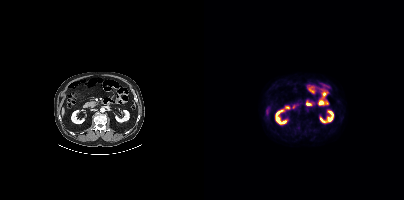
Findings: No tumor lesions annotated on this slice.
- Left: CT. Right: PSMA PET, same axial level, 18F-PSMA tracer
- acquired on Siemens Biograph mCT Flow 20
- slice 199 of 435
- PET matrix 200×200, 4.1 mm in-plane voxel size